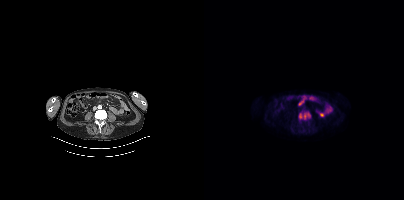
Coordinates are pixels of the whole 404×200 image, on the PET (right) panel. PSMA-avid tumor lesion bounding box (x0, y0)-(x1, y1): (298, 110)-(311, 120).
modality: PSMA PET/CT | tracer: 18F | view: axial | PET matrix: 200×200